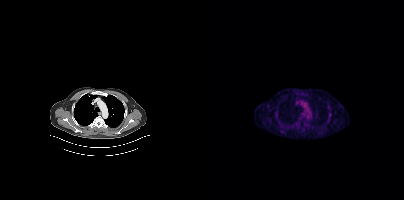
Only PSMA-avid lesion pieces thinner than 2 PET voxels on this slice (not listed).